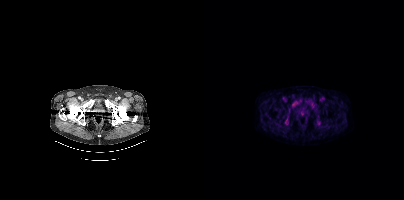
This slice has no annotated PSMA-avid lesion.
modality: PSMA PET/CT | tracer: [18F]PSMA-1007 | view: axial